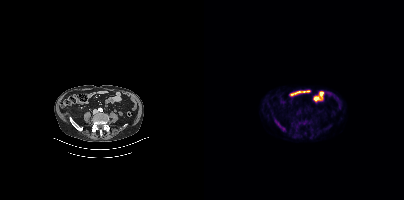
Two-panel axial: CT | PSMA PET, 18F tracer. Slice position z = -1420 mm. Coordinates are pixels of the whole 404×200 image, on the PET (right) panel. PSMA-avid tumor lesion bounding box (x0,y0,x1,y1): [274,119,285,131]. Small PSMA-avid focus (2 to 4 PET voxels across) near (center x, center y): (304, 122).